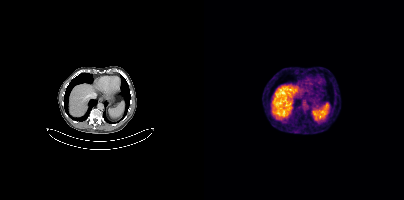
This slice has no annotated PSMA-avid lesion.